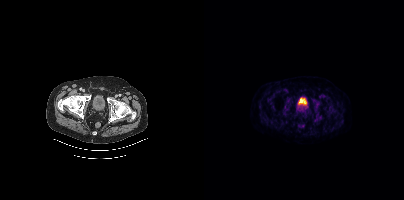
{"image_size":[404,200],"boxes_on":"pet_panel","coord_format":"x0,y0,x1,y1","psma_avid_lesions":false,"modality":"PSMA PET/CT","view":"axial","tracer":"18F-PSMA"}